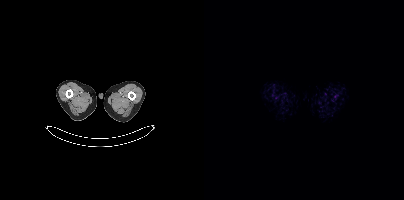
No tumor lesions annotated on this slice.